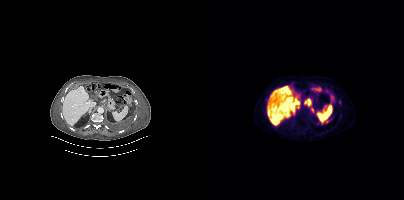
Technique: Paired axial CT (left) and PSMA PET (right), 18F-PSMA tracer. acquired on Siemens Biograph mCT Flow 20. slice 175 of 344.
Findings: Coordinates are pixels of the whole 404×200 image, on the PET (right) panel. PSMA-avid tumor lesion bounding box (x0, y0)-(x1, y1): (304, 98)-(311, 106). Small PSMA-avid focus (2 to 4 PET voxels across) near (center x, center y): (339, 102).